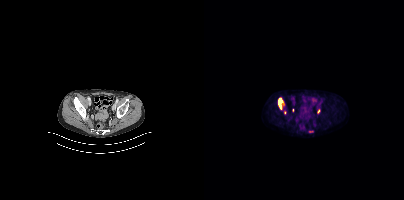
Coordinates are pixels of the whole 404×200 image, on the PET (right) panel. (showing 4 of 5 foci) PSMA-avid tumor lesion bounding boxes (x1, y1, x2, y2): x1=278 y1=98 x2=283 y2=109 / x1=317 y1=109 x2=320 y2=113 / x1=309 y1=130 x2=313 y2=132. Small PSMA-avid focus (2 to 4 PET voxels across) near (center x, center y): (284, 112).